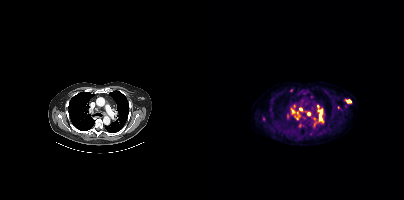
Coordinates are pixels of the whole 404×200 image, on the PET (right) panel. PSMA-avid tumor lesion bounding boxes (partial; 2 more foci not listed):
| # | x0 | y0 | x1 | y1 |
|---|---|---|---|---|
| 1 | 318 | 109 | 323 | 123 |
| 2 | 291 | 110 | 300 | 119 |
| 3 | 305 | 111 | 310 | 115 |
| 4 | 287 | 114 | 289 | 118 |
| 5 | 293 | 104 | 295 | 108 |
| 6 | 313 | 122 | 316 | 126 |
Small PSMA-avid foci (2 to 4 PET voxels across) near (center x, center y): (348, 101); (291, 90); (299, 125); (270, 109); (263, 118); (338, 107); (300, 108); (314, 119).
Paired axial CT (left) and PSMA PET (right), 18F tracer.